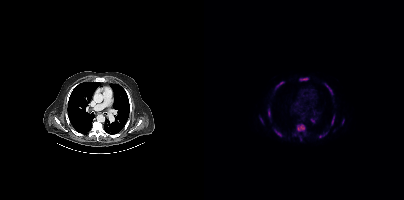
{"modality":"PSMA PET/CT","view":"axial","tracer":"18F","image_size":[404,200],"boxes_on":"pet_panel","coord_format":"x0,y0,x1,y1","partial":true,"lesion_bboxes":[[296,124,305,132],[324,83,333,95],[274,129,282,136],[268,108,270,117],[331,115,334,124],[300,78,307,80],[319,132,327,137],[299,135,301,140]],"small_foci_centers":[[343,121],[295,134],[261,119],[313,121]]}